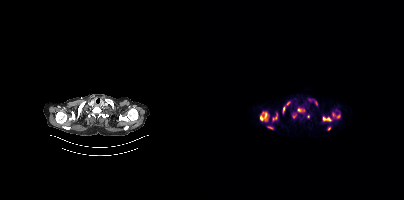
- Two-panel axial: CT | PSMA PET, 68Ga tracer
- acquired on Siemens Biograph mCT Flow 20
- slice 337 of 397
- PET matrix 200×200, 4.1 mm in-plane voxel size
Findings: Coordinates are pixels of the whole 404×200 image, on the PET (right) panel. PSMA-avid tumor lesion bounding boxes (x1, y1, x2, y2): x1=332 y1=109 x2=340 y2=118 / x1=260 y1=112 x2=267 y2=120 / x1=323 y1=117 x2=331 y2=121 / x1=298 y1=108 x2=304 y2=112 / x1=267 y1=126 x2=273 y2=129 / x1=273 y1=115 x2=277 y2=120. Small PSMA-avid foci (2 to 4 PET voxels across) near (center x, center y): (328, 128) / (308, 116) / (288, 102) / (315, 102) / (284, 107) / (304, 114) / (293, 116).